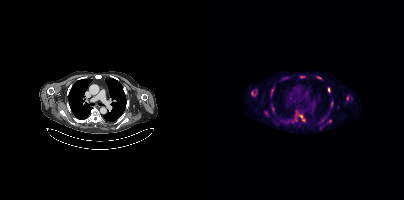
Coordinates are pixels of the whole 404×200 image, on the PET (right) panel. PSMA-avid tumor lesion bounding boxes (partial; 3 more foci not listed):
| # | x0 | y0 | x1 | y1 |
|---|---|---|---|---|
| 1 | 297 | 114 | 305 | 121 |
| 2 | 316 | 76 | 321 | 79 |
| 3 | 264 | 111 | 268 | 115 |
| 4 | 328 | 88 | 330 | 92 |
| 5 | 284 | 77 | 288 | 79 |
| 6 | 347 | 96 | 348 | 100 |
| 7 | 331 | 101 | 332 | 106 |
Small PSMA-avid foci (2 to 4 PET voxels across) near (center x, center y): (271, 105); (330, 121); (301, 76); (273, 88); (271, 95); (322, 120).
Paired axial CT (left) and PSMA PET (right), [18F]PSMA-1007 tracer.